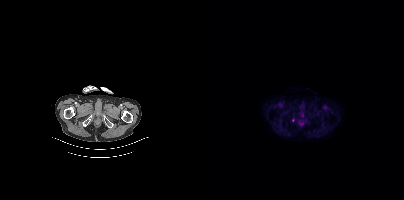
Technique: Left: CT. Right: PSMA PET, same axial level, 18F-PSMA tracer. acquired on Siemens Biograph mCT Flow 20. slice 56 of 411. PET matrix 200×200, 4.1 mm in-plane voxel size.
Findings: Coordinates are pixels of the whole 404×200 image, on the PET (right) panel. Small PSMA-avid focus (2 to 4 PET voxels across) near (center x, center y): (292, 120).